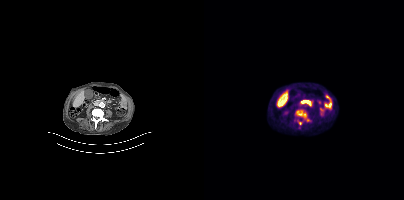
Coordinates are pixels of the whole 404×200 image, on the PET (right) panel. PSMA-avid tumor lesion bounding boxes (x0,y0,x1,y1): [294,118,308,125]; [295,112,299,116]. Small PSMA-avid focus (2 to 4 PET voxels across) near (center x, center y): (299, 127). Two-panel axial: CT | PSMA PET, 18F-PSMA tracer. Slice position z = -1344 mm.